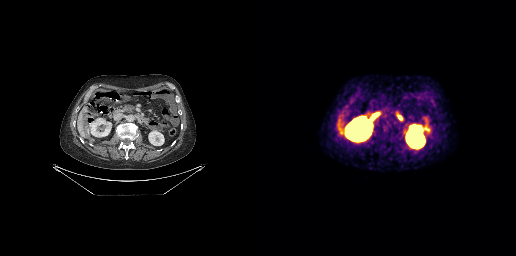
No tumor lesions annotated on this slice.